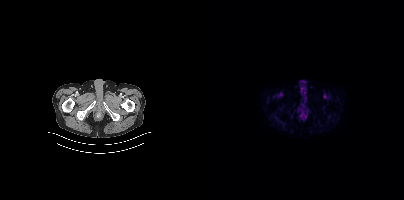
{"modality":"PSMA PET/CT","view":"axial","tracer":"18F","image_size":[404,200],"boxes_on":"pet_panel","coord_format":"x0,y0,x1,y1","psma_avid_lesions":false}